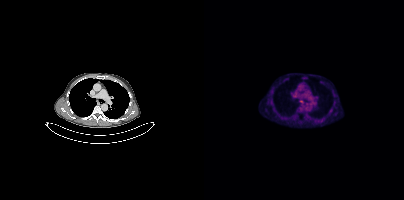
Coordinates are pixels of the whole 404×200 image, on the PET (right) panel. Small PSMA-avid focus (2 to 4 PET voxels across) near (center x, center y): (301, 101).